A rectangle over the head was blacked out to remove identifiable facial features.
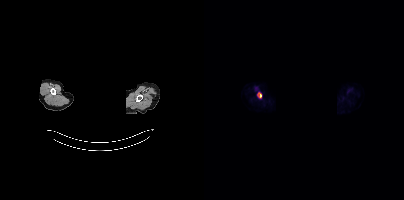
Coordinates are pixels of the whole 404×200 image, on the PET (right) panel. PSMA-avid tumor lesion bounding box (x0,y0,x1,y1): [257,92,261,98].